Two-panel axial: CT | PSMA PET, 18F-PSMA tracer. Acquired on Siemens Biograph mCT Flow 20.
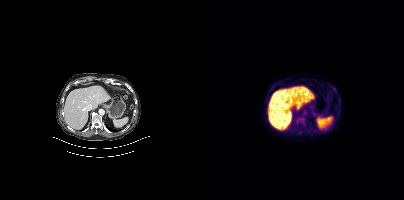
Coordinates are pixels of the whole 404×200 image, on the PET (right) panel. PSMA-avid tumor lesion bounding box (x0, y0)-(x1, y1): (300, 121)-(304, 125).